modality: PSMA PET/CT | tracer: 68Ga | view: axial | PET matrix: 256×256
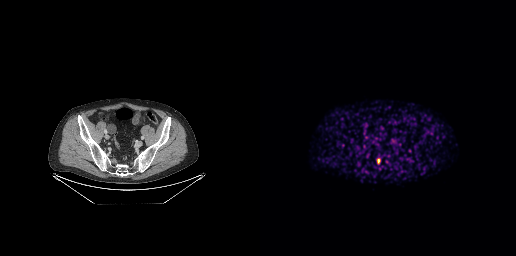
Coordinates are pixels of the whole 516×256 image, on the PET (right) panel. PSMA-avid tumor lesion bounding box (x0, y0)-(x1, y1): (376, 158)-(380, 164).